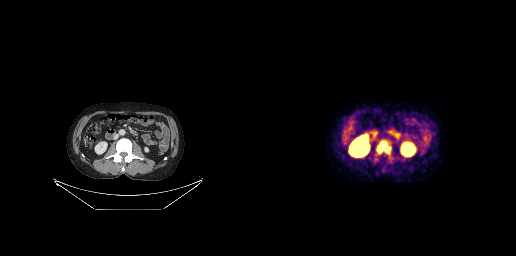
{"modality":"PSMA PET/CT","view":"axial","tracer":"18F-PSMA","image_size":[516,256],"boxes_on":"pet_panel","coord_format":"x0,y0,x1,y1","lesion_bboxes":[[376,140,391,154]]}